- Two-panel axial: CT | PSMA PET, 18F-PSMA tracer
- slice position z = -1125 mm
- PET matrix 200×200, 4.1 mm in-plane voxel size
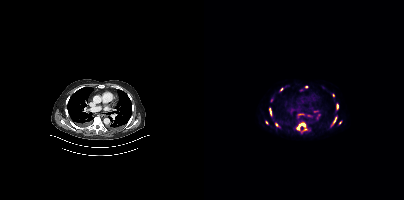
Findings: Coordinates are pixels of the whole 404×200 image, on the PET (right) panel. (showing 10 of 11 foci) PSMA-avid tumor lesion bounding boxes (x0, y0)-(x1, y1): (296, 121)-(307, 133) | (331, 116)-(337, 126) | (336, 103)-(338, 109) | (269, 108)-(271, 115) | (332, 93)-(334, 97). Small PSMA-avid foci (2 to 4 PET voxels across) near (center x, center y): (276, 124) | (306, 87) | (340, 122) | (281, 89) | (266, 122).